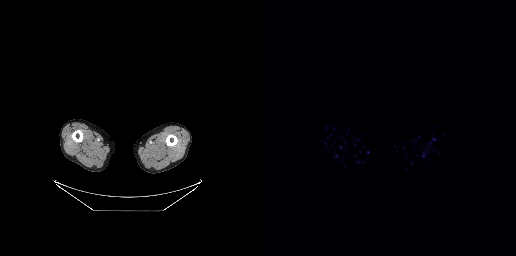
This slice has no annotated PSMA-avid lesion.